Technique: Two-panel axial: CT | PSMA PET, 18F-PSMA tracer. PET matrix 200×200, 4.1 mm in-plane voxel size.
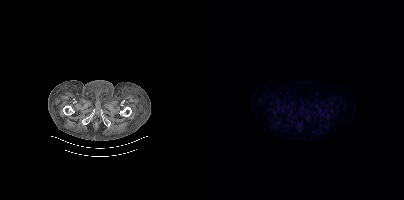
Findings: Negative for PSMA-avid disease on this slice.